Paired axial CT (left) and PSMA PET (right), [68Ga]Ga-PSMA-11 tracer. The head region is masked for de-identification.
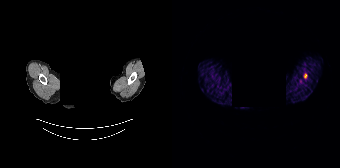
Coordinates are pixels of the whole 340×168 image, on the PET (right) panel. PSMA-avid tumor lesion bounding box (x0,y0,x1,y1): [304,73,307,78].